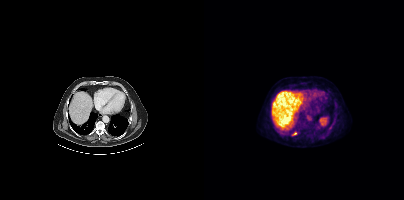
modality: PSMA PET/CT | tracer: 18F | view: axial
Coordinates are pixels of the whole 404×200 image, on the PET (right) panel. Small PSMA-avid focus (2 to 4 PET voxels across) near (center x, center y): (294, 133).